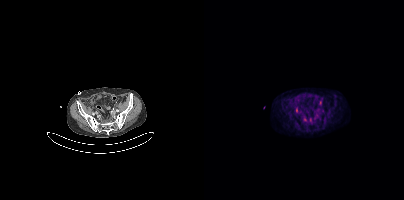
Coordinates are pixels of the whole 404×200 image, on the PET (right) panel. (showing 2 of 3 foci) Small PSMA-avid foci (2 to 4 PET voxels across) near (center x, center y): (296, 110) / (310, 119).